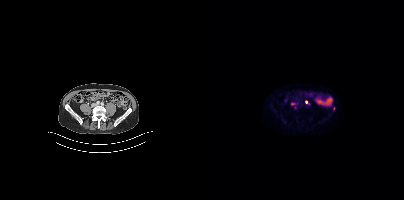
- Left: CT. Right: PSMA PET, same axial level, [18F]PSMA-1007 tracer
Findings: Coordinates are pixels of the whole 404×200 image, on the PET (right) panel. (showing 2 of 3 foci) Small PSMA-avid foci (2 to 4 PET voxels across) near (center x, center y): (292, 103); (306, 101).